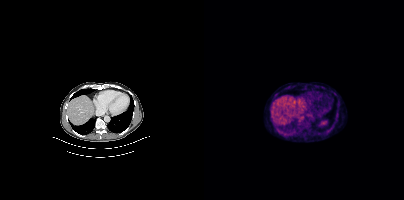
Coordinates are pixels of the whole 404×200 image, on the PET (right) panel. PSMA-avid tumor lesion bounding box (x1, y1, x2, y2): x1=297 y1=115 x2=304 y2=121. Small PSMA-avid focus (2 to 4 PET voxels across) near (center x, center y): (324, 133).